Left: CT. Right: PSMA PET, same axial level, 18F tracer. Acquired on Siemens Biograph mCT Flow 20. Slice 398 of 409. PET matrix 200×200, 4.1 mm in-plane voxel size. An anonymization step blacked out a rectangle over the head in this scan.
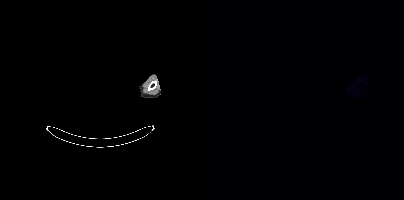
Negative for PSMA-avid disease on this slice.